The face region was removed for patient privacy by blanking a rectangle over the head.
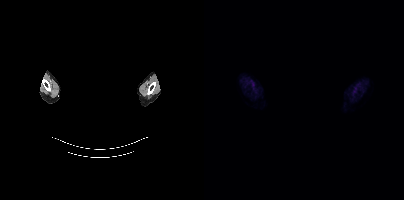
No PSMA-avid tumor lesions on this slice.